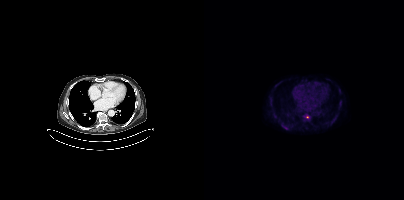
{"modality":"PSMA PET/CT","view":"axial","tracer":"18F","image_size":[404,200],"boxes_on":"pet_panel","coord_format":"x0,y0,x1,y1","partial":true,"lesion_bboxes":[],"small_foci_centers":[[285,127],[270,104]]}